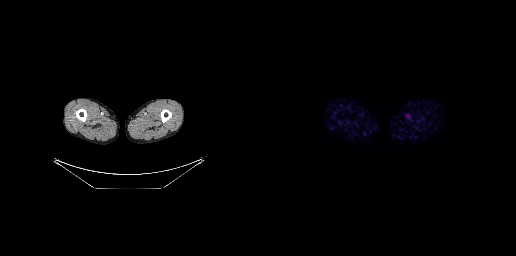
modality: PSMA PET/CT | tracer: 18F-PSMA | view: axial | PET matrix: 256×256
No tumor lesions annotated on this slice.